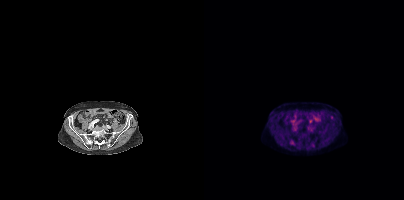
Coordinates are pixels of the whole 404×200 image, on the PET (right) panel. Small PSMA-avid foci (2 to 4 PET voxels across) near (center x, center y): (331, 117) / (292, 143).